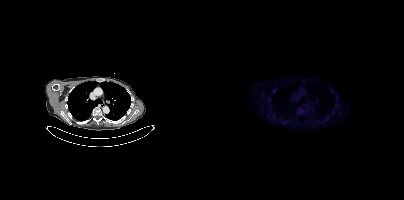
modality: PSMA PET/CT | tracer: 18F-PSMA | view: axial | PET matrix: 200×200
Coordinates are pixels of the whole 404×200 image, on the PET (right) panel. Small PSMA-avid foci (2 to 4 PET voxels across) near (center x, center y): (301, 110) | (336, 97) | (274, 90) | (336, 103).